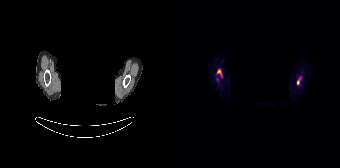
Coordinates are pixels of the whole 340×168 image, on the PET (right) panel. PSMA-avid tumor lesion bounding boxes (x0, y0)-(x1, y1): (217, 69)-(221, 76) / (297, 77)-(301, 84).
The face region was removed for patient privacy by blanking a rectangle over the head.